modality: PSMA PET/CT | tracer: [18F]PSMA-1007 | view: axial | PET matrix: 200×200
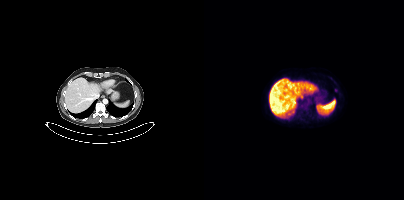
Only PSMA-avid lesion pieces thinner than 2 PET voxels on this slice (not listed).